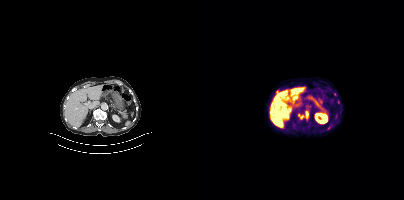
Two-panel axial: CT | PSMA PET, 18F tracer. Slice 201 of 407. Coordinates are pixels of the whole 404×200 image, on the PET (right) panel. (showing 2 of 4 foci) PSMA-avid tumor lesion bounding box (x0, y0)-(x1, y1): (306, 111)-(308, 116). Small PSMA-avid focus (2 to 4 PET voxels across) near (center x, center y): (301, 117).